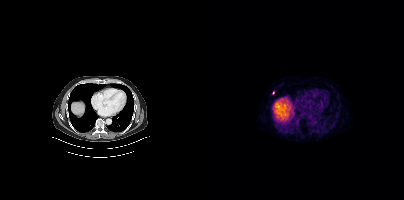
Findings: Only PSMA-avid lesion pieces thinner than 2 PET voxels on this slice (not listed).
- Two-panel axial: CT | PSMA PET, 68Ga tracer